Technique: Paired axial CT (left) and PSMA PET (right), [68Ga]Ga-PSMA-11 tracer. PET matrix 256×256, 2.7 mm in-plane voxel size.
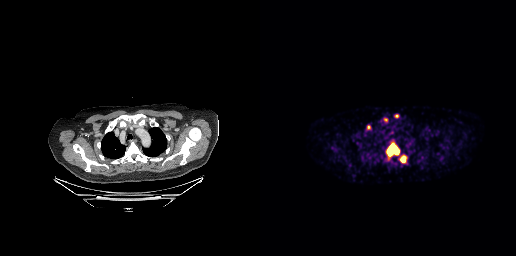
Findings: Coordinates are pixels of the whole 516×256 image, on the PET (right) panel. (showing 2 of 4 foci) PSMA-avid tumor lesion bounding boxes (x1, y1, x2, y2): x1=387 y1=143 x2=399 y2=156 | x1=400 y1=156 x2=405 y2=162.